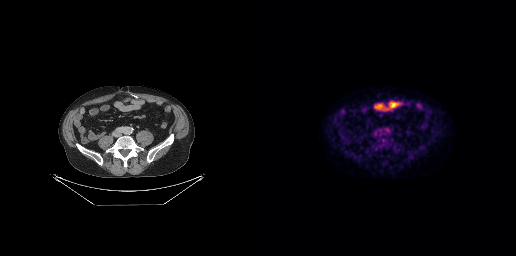
Findings: Coordinates are pixels of the whole 516×256 image, on the PET (right) panel. PSMA-avid tumor lesion bounding box (x1, y1, x2, y2): x1=379 y1=144 x2=382 y2=148.
Technique: Two-panel axial: CT | PSMA PET, 18F-PSMA tracer.